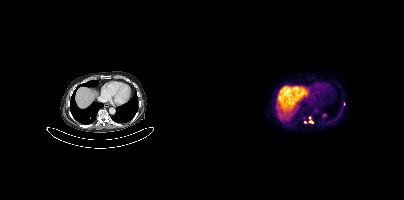
Coordinates are pixels of the whole 404×200 image, on the PET (right) panel. (showing 4 of 5 foci) PSMA-avid tumor lesion bounding box (x0, y0)-(x1, y1): (309, 120)-(313, 123). Small PSMA-avid foci (2 to 4 PET voxels across) near (center x, center y): (304, 117) / (305, 122) / (309, 117).
modality: PSMA PET/CT | tracer: [18F]PSMA-1007 | view: axial | PET matrix: 200×200